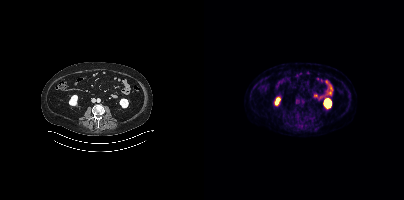
Findings: This slice has no annotated PSMA-avid lesion.
- Left: CT. Right: PSMA PET, same axial level, 18F tracer
- acquired on Siemens Biograph mCT Flow 20